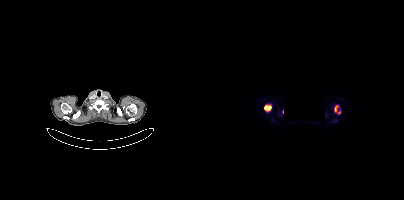
Coordinates are pixels of the whole 404×200 image, on the PET (right) panel. (showing 3 of 4 foci) PSMA-avid tumor lesion bounding boxes (x1, y1, x2, y2): x1=264 y1=105 x2=271 y2=111 | x1=334 y1=106 x2=337 y2=111. Small PSMA-avid focus (2 to 4 PET voxels across) near (center x, center y): (338, 112).
De-identified by setting a rectangular region to black.